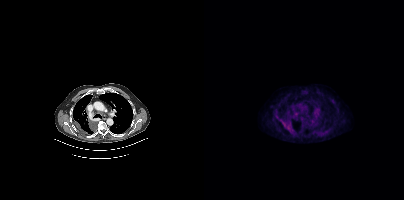
Findings: Coordinates are pixels of the whole 404×200 image, on the PET (right) panel. PSMA-avid tumor lesion bounding boxes (x0,y0,x1,y1): [286,125,293,132]; [280,119,286,125]. Small PSMA-avid focus (2 to 4 PET voxels across) near (center x, center y): (295, 113).
Technique: Left: CT. Right: PSMA PET, same axial level, 18F-PSMA tracer. PET matrix 200×200, 4.1 mm in-plane voxel size.